Left: CT. Right: PSMA PET, same axial level, [68Ga]Ga-PSMA-11 tracer.
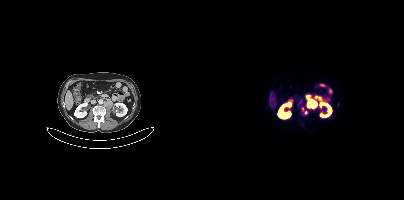
Coordinates are pixels of the whole 404×200 image, on the PET (right) panel. PSMA-avid tumor lesion bounding boxes (x0,y0,x1,y1): [301,107,307,113], [298,99,302,105], [337,103,339,107].